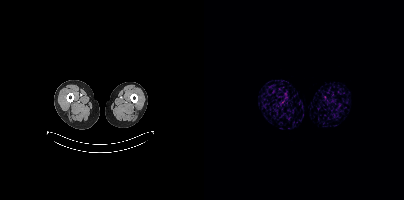
No PSMA-avid tumor lesions on this slice.